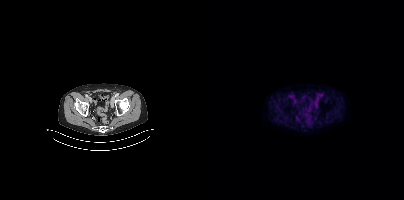
{"image_size":[404,200],"boxes_on":"pet_panel","coord_format":"x0,y0,x1,y1","partial":true,"lesion_bboxes":[],"modality":"PSMA PET/CT","view":"axial","tracer":"18F"}